Technique: Paired axial CT (left) and PSMA PET (right), 68Ga tracer. PET matrix 168×168, 4.1 mm in-plane voxel size.
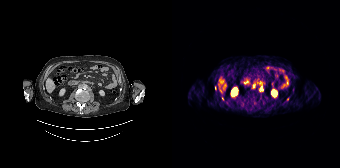
Findings: Coordinates are pixels of the whole 340×168 image, on the PET (right) panel. (showing 4 of 5 foci) Small PSMA-avid foci (2 to 4 PET voxels across) near (center x, center y): (261, 88); (222, 98); (287, 99); (253, 86).